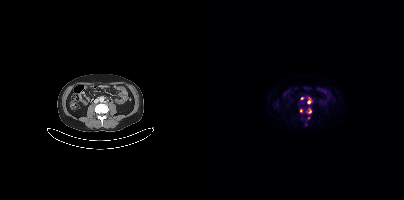
{"modality":"PSMA PET/CT","view":"axial","tracer":"[18F]PSMA-1007","image_size":[404,200],"boxes_on":"pet_panel","coord_format":"x0,y0,x1,y1","partial":true,"lesion_bboxes":[[308,108,311,112],[308,98,311,103]],"small_foci_centers":[[302,98]]}